Left: CT. Right: PSMA PET, same axial level, [18F]PSMA-1007 tracer. Slice position z = 328 mm. PET matrix 200×200, 4.1 mm in-plane voxel size.
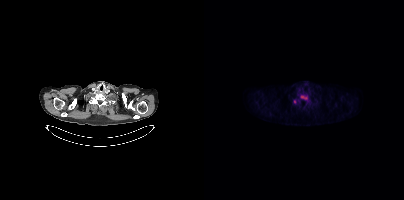
Coordinates are pixels of the whole 404×200 image, on the PET (right) panel. PSMA-avid tumor lesion bounding boxes (x0,y0,x1,y1): [300,94,309,101] [293,99,296,104].